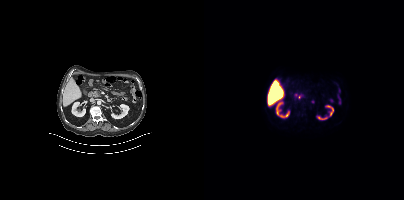
{"modality":"PSMA PET/CT","view":"axial","tracer":"18F-PSMA","image_size":[404,200],"boxes_on":"pet_panel","coord_format":"x0,y0,x1,y1","psma_avid_lesions":false}